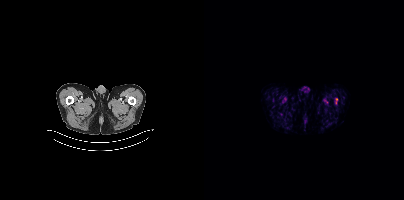
{"modality":"PSMA PET/CT","view":"axial","tracer":"[18F]PSMA-1007","image_size":[404,200],"boxes_on":"pet_panel","coord_format":"x0,y0,x1,y1","partial":true,"lesion_bboxes":[]}